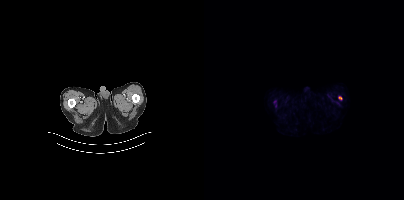
Coordinates are pixels of the whole 404×200 image, on the PET (right) panel. Small PSMA-avid focus (2 to 4 PET voxels across) near (center x, center y): (340, 97).